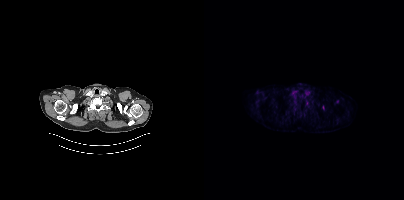
Left: CT. Right: PSMA PET, same axial level, 18F tracer. Slice 392 of 466. PET matrix 200×200, 4.1 mm in-plane voxel size. Only PSMA-avid lesion pieces thinner than 2 PET voxels on this slice (not listed).